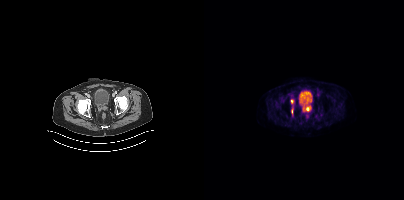
{"image_size":[404,200],"boxes_on":"pet_panel","coord_format":"x0,y0,x1,y1","lesion_bboxes":[[302,106,310,111],[291,99,293,103],[291,109,292,113]],"modality":"PSMA PET/CT","view":"axial","tracer":"18F"}